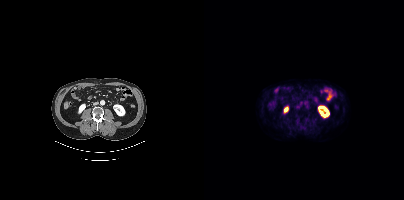
- Paired axial CT (left) and PSMA PET (right), [18F]PSMA-1007 tracer
- slice position z = -1265 mm
Findings: Negative for PSMA-avid disease on this slice.